modality: PSMA PET/CT | tracer: [18F]PSMA-1007 | view: axial
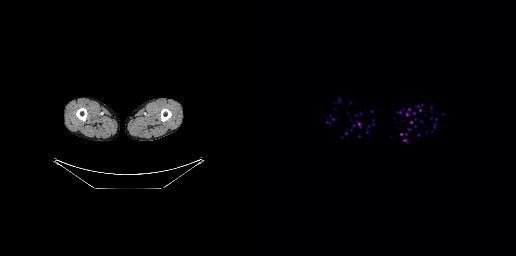
No tumor lesions annotated on this slice.